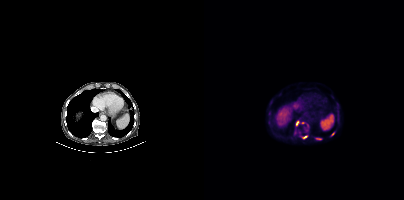
{"image_size":[404,200],"boxes_on":"pet_panel","coord_format":"x0,y0,x1,y1","partial":true,"lesion_bboxes":[],"small_foci_centers":[[297,123],[332,134],[304,137],[319,138],[269,113]],"modality":"PSMA PET/CT","view":"axial","tracer":"18F-PSMA"}